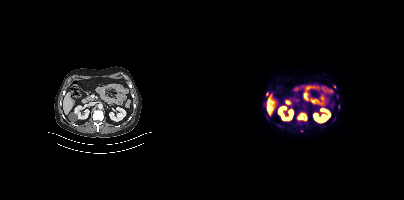
modality: PSMA PET/CT | tracer: 18F | view: axial | PET matrix: 200×200
Coordinates are pixels of the whole 404×200 image, on the PET (right) panel. (showing 3 of 5 foci) PSMA-avid tumor lesion bounding box (x0,y0,x1,y1): [297,113,306,120]. Small PSMA-avid foci (2 to 4 PET voxels across) near (center x, center y): (267, 93); (334, 86).